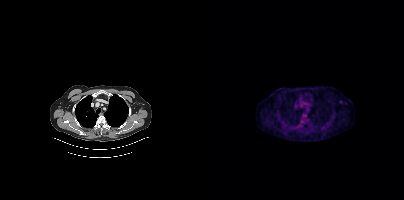
Left: CT. Right: PSMA PET, same axial level, 18F tracer. Slice position z = -284 mm. Only PSMA-avid lesion pieces thinner than 2 PET voxels on this slice (not listed).